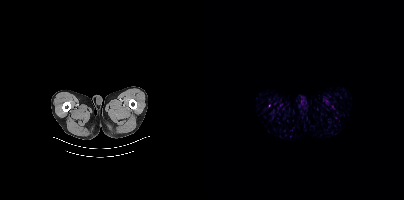
{"modality":"PSMA PET/CT","view":"axial","tracer":"[68Ga]Ga-PSMA-11","image_size":[404,200],"boxes_on":"pet_panel","coord_format":"x0,y0,x1,y1","partial":true,"lesion_bboxes":[]}